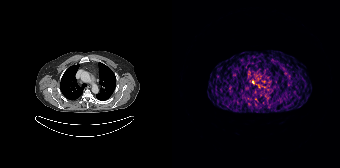
Coordinates are pixels of the whole 340×168 image, on the PET (right) panel. Small PSMA-avid focus (2 to 4 PET voxels across) near (center x, center y): (253, 81). Left: CT. Right: PSMA PET, same axial level, 68Ga tracer. Slice position z = -780 mm.